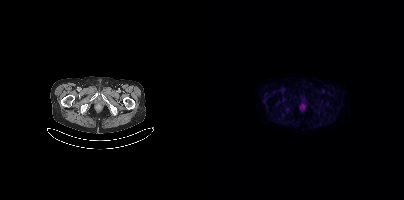
No PSMA-avid tumor lesions on this slice.